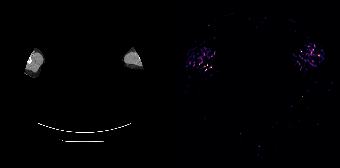
Technique: Two-panel axial: CT | PSMA PET, 68Ga tracer. acquired on Siemens Biograph 64-4R TruePoint. PET matrix 168×168, 4.1 mm in-plane voxel size.
Note: Any black rectangle over the head is a privacy mask, not anatomy.
Findings: No tumor lesions annotated on this slice.